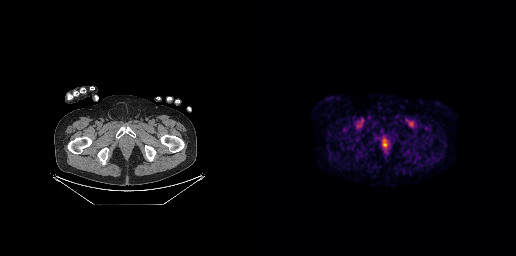
- Two-panel axial: CT | PSMA PET, [18F]PSMA-1007 tracer
Findings: Coordinates are pixels of the whole 516×256 image, on the PET (right) panel. PSMA-avid tumor lesion bounding box (x0,y0,x1,y1): [382,142,387,147].